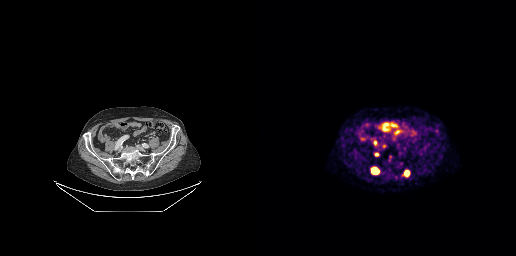
Coordinates are pixels of the whole 516×256 image, on the PET (right) panel. PSMA-avid tumor lesion bounding boxes (x1, y1, x2, y2): x1=372 y1=168 x2=378 y2=173 | x1=405 y1=170 x2=409 y2=175 | x1=373 y1=140 x2=377 y2=145 | x1=374 y1=152 x2=378 y2=156. Small PSMA-avid foci (2 to 4 PET voxels across) near (center x, center y): (436, 130) | (383, 145) | (390, 156).